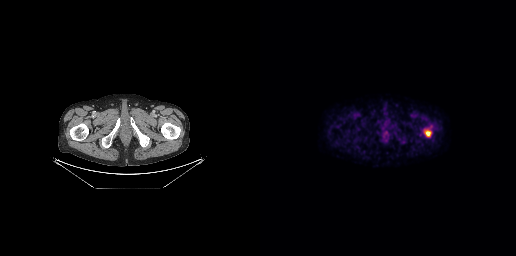
modality: PSMA PET/CT | tracer: 18F | view: axial | PET matrix: 256×256
Coordinates are pixels of the whole 516×256 image, on the PET (right) panel. PSMA-avid tumor lesion bounding box (x0,y0,x1,y1): [425,130,431,136].